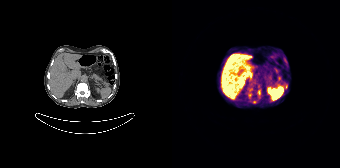
Two-panel axial: CT | PSMA PET, [68Ga]Ga-PSMA-11 tracer. Acquired on Siemens Biograph 64-4R TruePoint. Slice position z = -944 mm. PET matrix 168×168, 4.1 mm in-plane voxel size. Coordinates are pixels of the whole 340×168 image, on the PET (right) panel. (showing 4 of 5 foci) PSMA-avid tumor lesion bounding box (x0, y0)-(x1, y1): (257, 90)-(260, 95). Small PSMA-avid foci (2 to 4 PET voxels across) near (center x, center y): (286, 85) | (249, 95) | (254, 102).